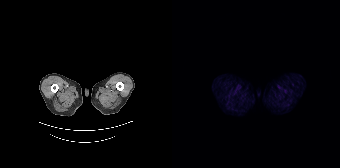
No PSMA-avid tumor lesions on this slice. Paired axial CT (left) and PSMA PET (right), 68Ga tracer.